Left: CT. Right: PSMA PET, same axial level, 18F tracer. Slice 289 of 381. PET matrix 200×200, 4.1 mm in-plane voxel size.
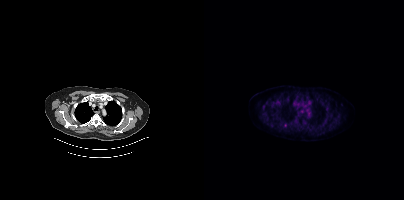
No tumor lesions annotated on this slice.